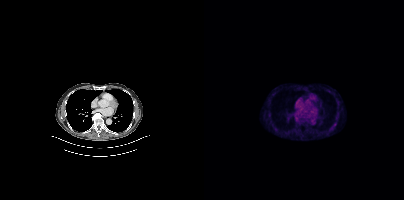
{"modality":"PSMA PET/CT","view":"axial","tracer":"[18F]PSMA-1007","image_size":[404,200],"boxes_on":"pet_panel","coord_format":"x0,y0,x1,y1","lesion_bboxes":[],"small_foci_centers":[[334,124]]}